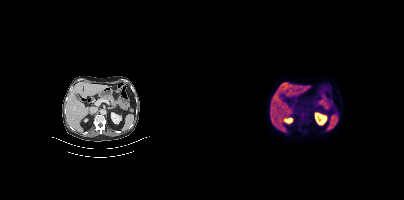
Technique: Paired axial CT (left) and PSMA PET (right), 18F tracer.
Findings: This slice has no annotated PSMA-avid lesion.